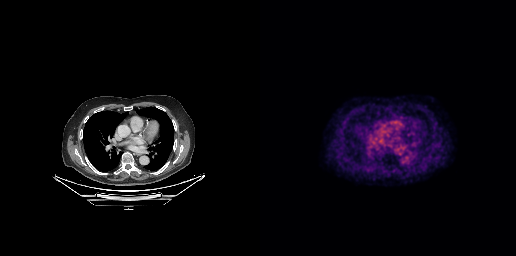
No PSMA-avid tumor lesions on this slice.